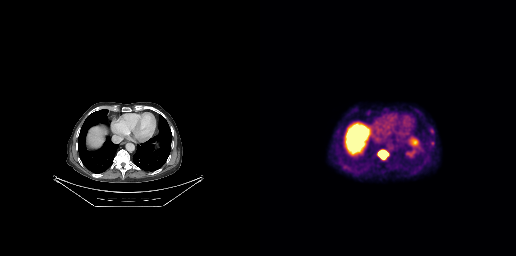
Coordinates are pixels of the whole 516×256 image, on the PET (right) panel. PSMA-avid tumor lesion bounding box (x1, y1, x2, y2): x1=378 y1=150 x2=388 y2=158. Paired axial CT (left) and PSMA PET (right), [18F]PSMA-1007 tracer. Acquired on GE Discovery 690. Slice 161 of 263. PET matrix 256×256, 2.7 mm in-plane voxel size.